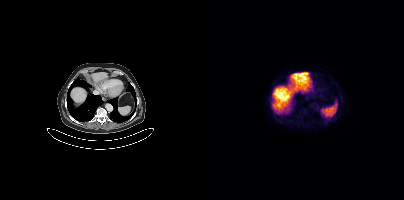
This slice has no annotated PSMA-avid lesion. Paired axial CT (left) and PSMA PET (right), 18F tracer. PET matrix 200×200, 4.1 mm in-plane voxel size.